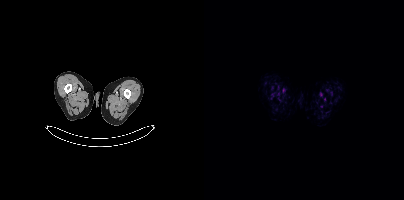
No PSMA-avid tumor lesions on this slice. Two-panel axial: CT | PSMA PET, 18F tracer. PET matrix 200×200, 4.1 mm in-plane voxel size.